modality: PSMA PET/CT | tracer: 18F | view: axial | PET matrix: 256×256
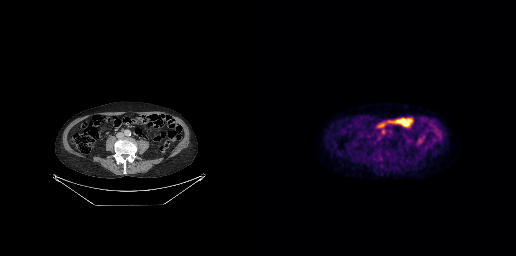
Coordinates are pixels of the whole 516×256 image, on the PET (right) panel. PSMA-avid tumor lesion bounding box (x0,y0,x1,y1): [382,130,385,134].